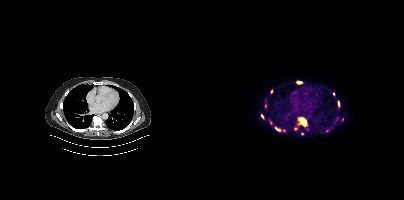
Coordinates are pixels of the whole 404×200 image, on the PET (right) panel. (showing 9 of 11 foci) PSMA-avid tumor lesion bounding boxes (x0, y0)-(x1, y1): (298, 117)-(307, 126) | (297, 81)-(302, 83) | (338, 101)-(339, 106) | (261, 114)-(263, 118). Small PSMA-avid foci (2 to 4 PET voxels across) near (center x, center y): (276, 128) | (295, 128) | (271, 91) | (302, 133) | (333, 94).